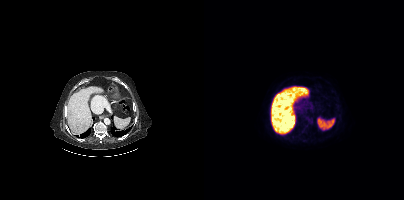
Negative for PSMA-avid disease on this slice.
modality: PSMA PET/CT | tracer: [18F]PSMA-1007 | view: axial | PET matrix: 200×200